Paired axial CT (left) and PSMA PET (right), 18F-PSMA tracer. Acquired on Siemens Biograph mCT Flow 20. PET matrix 200×200, 4.1 mm in-plane voxel size.
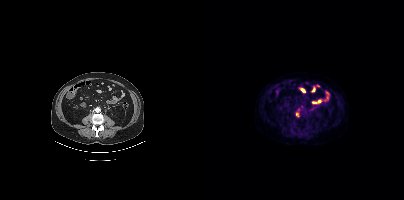
Only PSMA-avid lesion pieces thinner than 2 PET voxels on this slice (not listed).